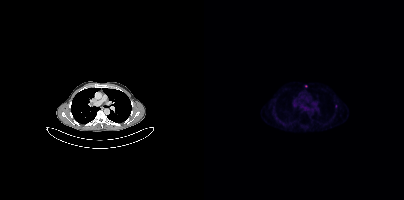
modality: PSMA PET/CT | tracer: 68Ga | view: axial
Only PSMA-avid lesion pieces thinner than 2 PET voxels on this slice (not listed).